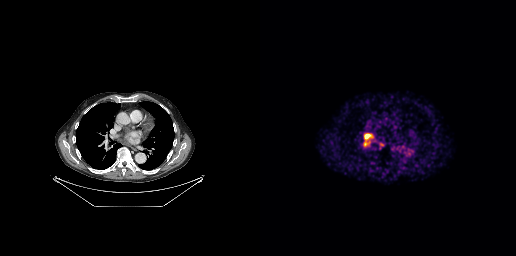
modality: PSMA PET/CT | tracer: 68Ga-PSMA | view: axial
Coordinates are pixels of the whole 516×256 image, on the PET (right) panel. PSMA-avid tumor lesion bounding box (x0,y0,x1,y1): [364,133,372,140]. Small PSMA-avid focus (2 to 4 PET voxels across) near (center x, center y): (365, 143).